Two-panel axial: CT | PSMA PET, [18F]PSMA-1007 tracer. Slice 223 of 299. PET matrix 256×256, 2.7 mm in-plane voxel size.
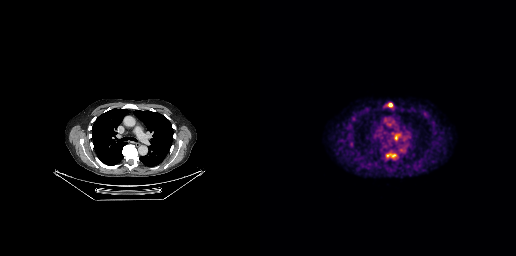
Coordinates are pixels of the whole 516×256 image, on the PET (right) panel. PSMA-avid tumor lesion bounding boxes (x0,y0,x1,y1): [385,153,394,159] [394,134,399,140].